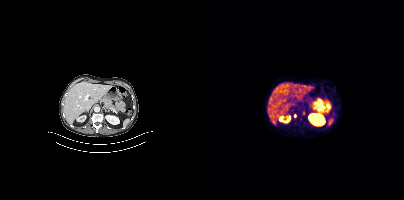
Coordinates are pixels of the whole 404×200 image, on the PET (right) panel. Small PSMA-avid foci (2 to 4 PET voxels across) near (center x, center y): (303, 113) | (294, 115). Left: CT. Right: PSMA PET, same axial level, 68Ga tracer. Acquired on Siemens Biograph mCT Flow 20. Slice position z = -1170 mm.